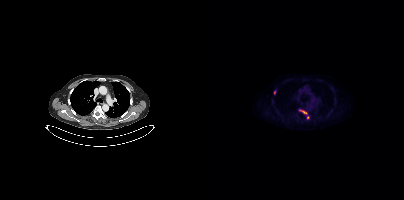
Coordinates are pixels of the whole 404×200 image, on the PET (right) panel. PSMA-avid tumor lesion bounding boxes (x1, y1, x2, y2): x1=299 y1=109 x2=306 y2=113; x1=274 y1=90 x2=276 y2=94. Small PSMA-avid focus (2 to 4 PET voxels across) near (center x, center y): (307, 117).
modality: PSMA PET/CT | tracer: [18F]PSMA-1007 | view: axial | PET matrix: 200×200